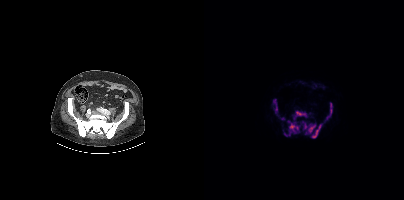
{"modality":"PSMA PET/CT","view":"axial","tracer":"18F-PSMA","image_size":[404,200],"boxes_on":"pet_panel","coord_format":"x0,y0,x1,y1","lesion_bboxes":[[284,121,299,136],[302,121,316,134],[293,111,307,119],[311,124,322,138],[326,102,332,119],[273,99,277,110]],"small_foci_centers":[[282,118]]}